modality: PSMA PET/CT | tracer: 68Ga-PSMA | view: axial | PET matrix: 168×168
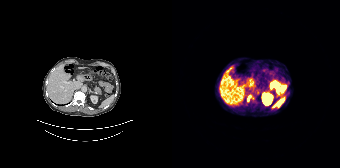
Coordinates are pixels of the whole 340×168 image, on the PET (right) panel. (showing 1 of 2 foci) PSMA-avid tumor lesion bounding box (x0,y0,x1,y1): [247,95,251,101].